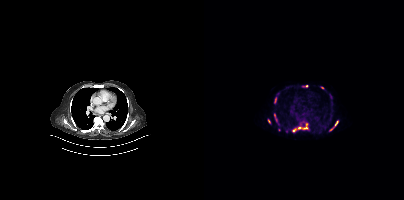
Coordinates are pixels of the whole 404×200 image, on the PET (right) panel. (showing 8 of 9 foci) PSMA-avid tumor lesion bounding boxes (x0,y0,x1,y1): [298,122,308,129]; [329,122,337,131]; [274,98,276,103]; [274,115,277,119]; [268,119,270,123]. Small PSMA-avid foci (2 to 4 PET voxels across) near (center x, center y): (294, 129); (304, 86); (322, 87).